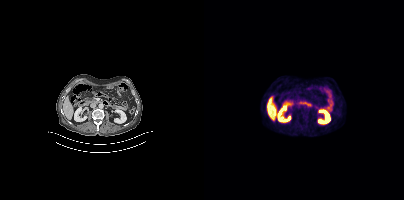
Technique: Paired axial CT (left) and PSMA PET (right), 18F tracer. PET matrix 200×200, 4.1 mm in-plane voxel size.
Findings: This slice has no annotated PSMA-avid lesion.